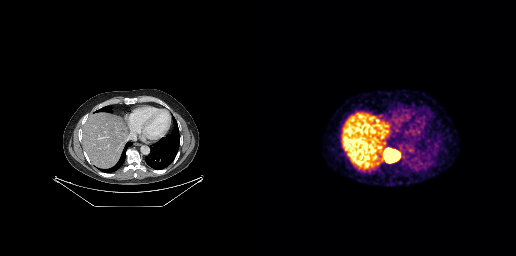
{"modality":"PSMA PET/CT","view":"axial","tracer":"68Ga-PSMA","image_size":[516,256],"boxes_on":"pet_panel","coord_format":"x0,y0,x1,y1","lesion_bboxes":[[383,148,400,163]]}